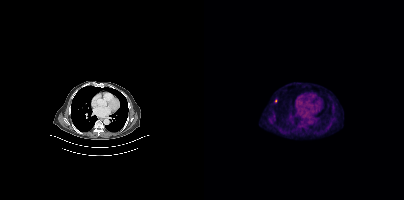
Coordinates are pixels of the whole 404×200 image, on the PET (right) panel. Small PSMA-avid foci (2 to 4 PET voxels across) near (center x, center y): (275, 101); (274, 118).